Technique: Left: CT. Right: PSMA PET, same axial level, 18F-PSMA tracer. slice 89 of 446.
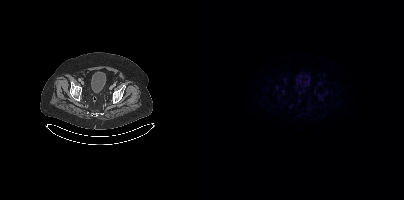
Findings: No tumor lesions annotated on this slice.